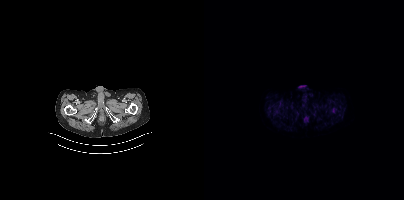
{"modality":"PSMA PET/CT","view":"axial","tracer":"18F-PSMA","image_size":[404,200],"boxes_on":"pet_panel","coord_format":"x0,y0,x1,y1","psma_avid_lesions":false}